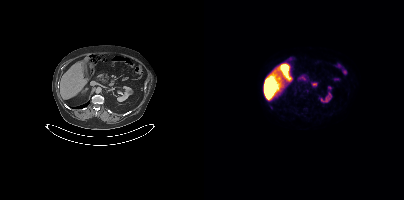
Only PSMA-avid lesion pieces thinner than 2 PET voxels on this slice (not listed). Left: CT. Right: PSMA PET, same axial level, 18F tracer. Acquired on Siemens Biograph mCT Flow 20. Slice position z = -541 mm.